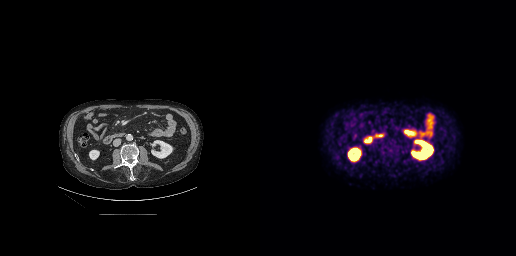
{"modality":"PSMA PET/CT","view":"axial","tracer":"18F-PSMA","image_size":[516,256],"boxes_on":"pet_panel","coord_format":"x0,y0,x1,y1","psma_avid_lesions":false}